A rectangle over the head was blacked out to remove identifiable facial features. Left: CT. Right: PSMA PET, same axial level, 18F tracer. Slice position z = -312 mm. PET matrix 200×200, 4.1 mm in-plane voxel size.
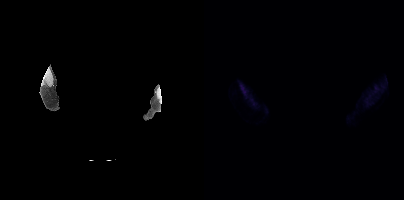
This slice has no annotated PSMA-avid lesion.